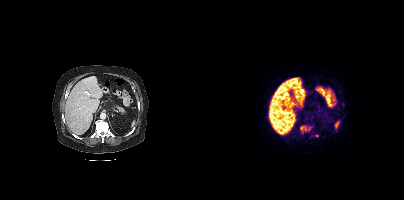
Coordinates are pixels of the whole 404×200 image, on the PET (right) panel. (showing 2 of 3 foci) PSMA-avid tumor lesion bounding box (x1, y1, x2, y2): x1=300 y1=126 x2=306 y2=130. Small PSMA-avid focus (2 to 4 PET voxels across) near (center x, center y): (316, 135).
modality: PSMA PET/CT | tracer: 68Ga-PSMA | view: axial